Paired axial CT (left) and PSMA PET (right), 18F-PSMA tracer. Slice position z = -710 mm. PET matrix 200×200, 4.1 mm in-plane voxel size.
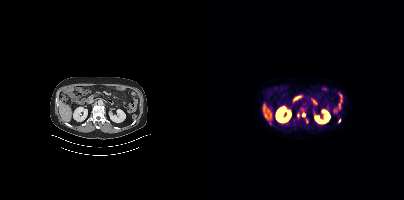
Coordinates are pixels of the whole 404×200 image, on the PET (right) panel. (showing 3 of 4 foci) Small PSMA-avid foci (2 to 4 PET voxels across) near (center x, center y): (303, 114), (339, 120), (267, 118).